- Two-panel axial: CT | PSMA PET, 18F tracer
- acquired on Siemens Biograph mCT Flow 20
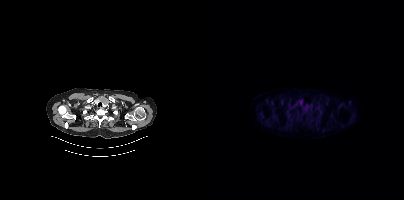
Findings: No PSMA-avid tumor lesions on this slice.